- Paired axial CT (left) and PSMA PET (right), [68Ga]Ga-PSMA-11 tracer
- acquired on GE Discovery 690
- slice 217 of 263
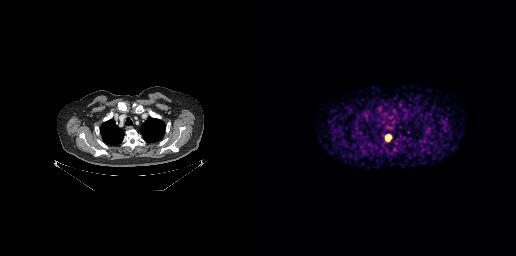
Findings: Coordinates are pixels of the whole 516×256 image, on the PET (right) panel. PSMA-avid tumor lesion bounding box (x0, y0)-(x1, y1): (386, 135)-(391, 140).